Technique: Paired axial CT (left) and PSMA PET (right), 18F-PSMA tracer. acquired on GE Discovery 690. PET matrix 256×256, 2.7 mm in-plane voxel size.
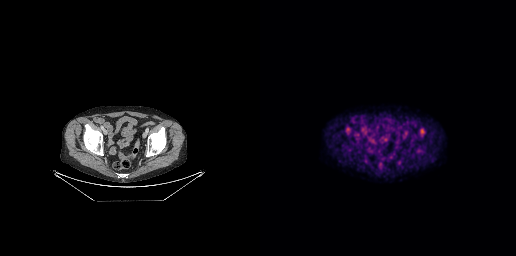
Findings: Coordinates are pixels of the whole 516×256 image, on the PET (right) panel. PSMA-avid tumor lesion bounding box (x1, y1, x2, y2): x1=420 y1=128 x2=424 y2=135.